- Left: CT. Right: PSMA PET, same axial level, [18F]PSMA-1007 tracer
- slice position z = -782 mm
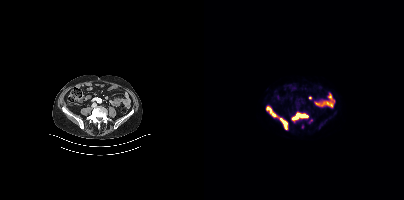
Findings: Coordinates are pixels of the whole 404×200 image, on the PET (right) panel. PSMA-avid tumor lesion bounding boxes (x0, y0)-(x1, y1): (292, 113)-(309, 121) | (266, 106)-(277, 117) | (279, 118)-(287, 129). Small PSMA-avid foci (2 to 4 PET voxels across) near (center x, center y): (310, 120) | (302, 126).